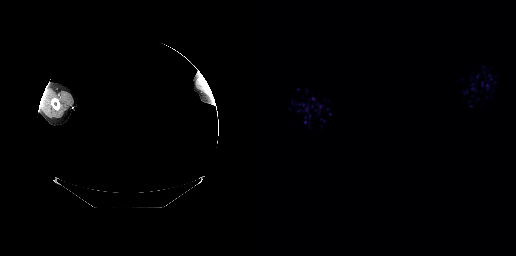
{"modality":"PSMA PET/CT","view":"axial","tracer":"68Ga","image_size":[516,256],"boxes_on":"pet_panel","coord_format":"x0,y0,x1,y1","psma_avid_lesions":false,"deidentification":"head region blacked out before release"}